Paired axial CT (left) and PSMA PET (right), 18F tracer. Slice 130 of 403. PET matrix 200×200, 4.1 mm in-plane voxel size.
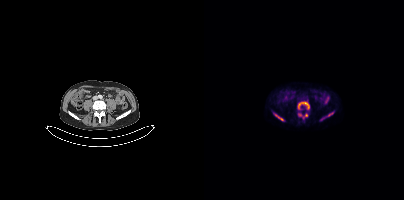
Coordinates are pixels of the whole 404×200 image, on the PET (right) panel. PSMA-avid tumor lesion bounding boxes (x0,y0,x1,y1): [298,101,309,109]; [274,114,283,120]; [328,112,333,116]; [303,114,307,118]. Small PSMA-avid focus (2 to 4 PET voxels across) near (center x, center y): (299, 115).